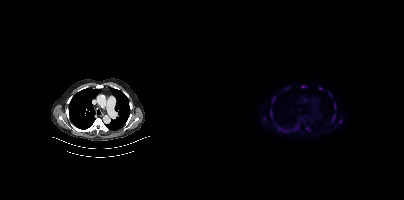
Coordinates are pixels of the whole 404×200 image, on the PET (right) panel. PSMA-avid tumor lesion bounding boxes (partial; 3 more foci not listed):
| # | x0 | y0 | x1 | y1 |
|---|---|---|---|---|
| 1 | 331 | 114 | 335 | 122 |
| 2 | 277 | 126 | 284 | 129 |
| 3 | 270 | 110 | 272 | 116 |
| 4 | 334 | 103 | 335 | 109 |
| 5 | 272 | 97 | 275 | 102 |
| 6 | 301 | 86 | 305 | 87 |
| 7 | 328 | 92 | 331 | 96 |
Small PSMA-avid foci (2 to 4 PET voxels across) near (center x, center y): (320, 88); (307, 128); (340, 121); (264, 118); (297, 125); (304, 99).
Paired axial CT (left) and PSMA PET (right), 18F-PSMA tracer. Acquired on Siemens Biograph mCT Flow 20. Slice 316 of 427.